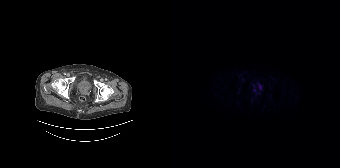
Negative for PSMA-avid disease on this slice.